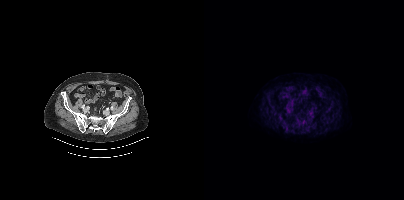
{"image_size":[404,200],"boxes_on":"pet_panel","coord_format":"x0,y0,x1,y1","lesion_bboxes":[],"small_foci_centers":[[303,122]],"modality":"PSMA PET/CT","view":"axial","tracer":"18F-PSMA"}